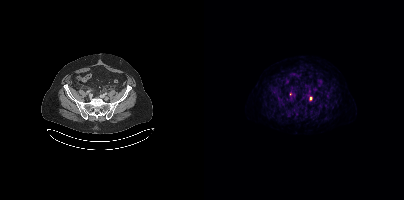
Findings: Coordinates are pixels of the whole 404×200 image, on the PET (right) panel. Small PSMA-avid focus (2 to 4 PET voxels across) near (center x, center y): (310, 98).
- Left: CT. Right: PSMA PET, same axial level, 18F tracer
- slice position z = -627 mm
- PET matrix 200×200, 4.1 mm in-plane voxel size